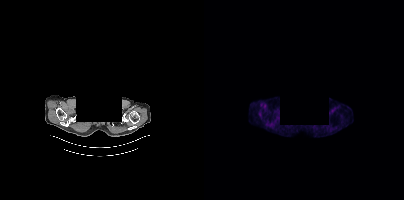
Face de-identified by blanking a block of the head. Paired axial CT (left) and PSMA PET (right), 18F tracer. Acquired on Siemens Biograph mCT Flow 20. PET matrix 200×200, 4.1 mm in-plane voxel size. Negative for PSMA-avid disease on this slice.